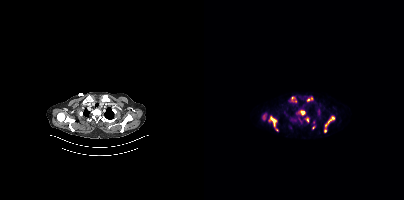
Two-panel axial: CT | PSMA PET, 68Ga-PSMA tracer. Acquired on Siemens Biograph mCT Flow 20. PET matrix 200×200, 4.1 mm in-plane voxel size. Coordinates are pixels of the whole 404×200 image, on the PET (right) panel. PSMA-avid tumor lesion bounding boxes (x0,y0,x1,y1): [269,116,278,131]; [324,116,334,130]; [296,110,305,115]; [291,97,296,102]; [291,118,295,122]; [308,97,313,101]; [306,118,308,122]. Small PSMA-avid foci (2 to 4 PET voxels across) near (center x, center y): (313, 127); (295, 116); (313, 122).